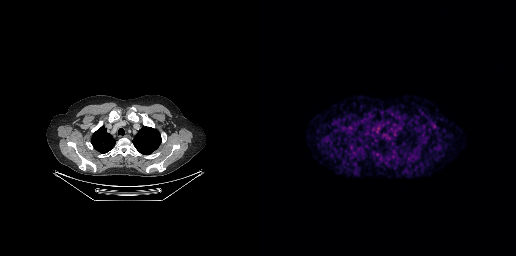
No tumor lesions annotated on this slice.
modality: PSMA PET/CT | tracer: [68Ga]Ga-PSMA-11 | view: axial | PET matrix: 256×256